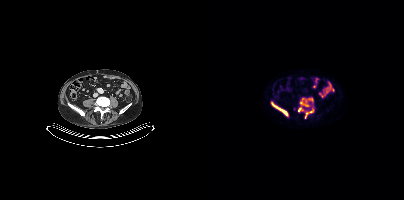
Coordinates are pixels of the whole 404×200 image, on the PET (right) panel. PSMA-avid tumor lesion bounding boxes (x0,y0,x1,y1): [271,102,287,115] [300,98,307,106] [305,110,313,117] [298,108,303,111] [308,98,312,101].
modality: PSMA PET/CT | tracer: 18F | view: axial